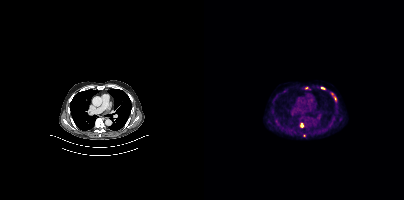
modality: PSMA PET/CT | tracer: 18F | view: axial
Coordinates are pixels of the whole 404×200 image, on the PET (right) panel. (showing 4 of 6 foci) PSMA-avid tumor lesion bounding boxes (x0, y0)-(x1, y1): (300, 123)-(303, 127) / (321, 87)-(325, 89). Small PSMA-avid foci (2 to 4 PET voxels across) near (center x, center y): (306, 88) / (335, 98).